Left: CT. Right: PSMA PET, same axial level, [68Ga]Ga-PSMA-11 tracer. Slice 138 of 263. PET matrix 256×256, 2.7 mm in-plane voxel size.
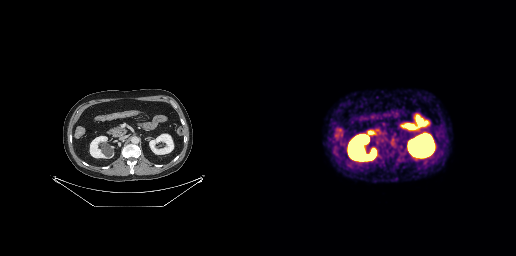
No tumor lesions annotated on this slice.